Technique: Paired axial CT (left) and PSMA PET (right), [18F]PSMA-1007 tracer.
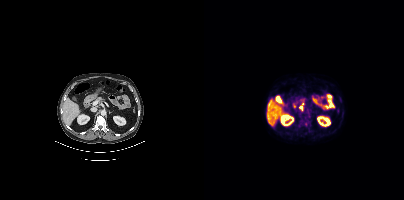
Findings: Coordinates are pixels of the whole 404×200 image, on the PET (right) panel. Small PSMA-avid focus (2 to 4 PET voxels across) near (center x, center y): (301, 107).